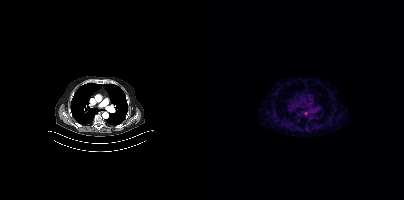
Coordinates are pixels of the whole 404×200 image, on the PET (right) panel. Small PSMA-avid focus (2 to 4 PET voxels across) near (center x, center y): (306, 113).
modality: PSMA PET/CT | tracer: [68Ga]Ga-PSMA-11 | view: axial